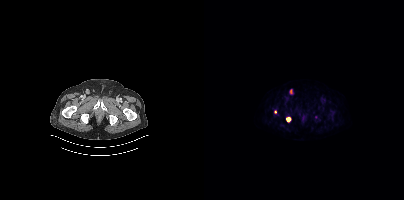
{"modality":"PSMA PET/CT","view":"axial","tracer":"18F-PSMA","image_size":[404,200],"boxes_on":"pet_panel","coord_format":"x0,y0,x1,y1","lesion_bboxes":[[286,117,291,122],[290,89,292,93]],"small_foci_centers":[[275,111]]}